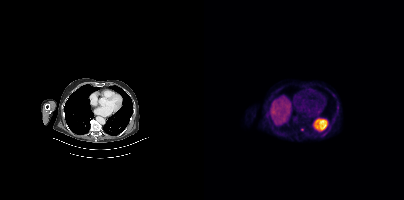
Coordinates are pixels of the whole 404×200 image, on the PET (right) panel. Small PSMA-avid focus (2 to 4 PET voxels across) near (center x, center y): (302, 129). Paired axial CT (left) and PSMA PET (right), 18F-PSMA tracer. PET matrix 200×200, 4.1 mm in-plane voxel size.